- Left: CT. Right: PSMA PET, same axial level, [68Ga]Ga-PSMA-11 tracer
- PET matrix 256×256, 2.7 mm in-plane voxel size
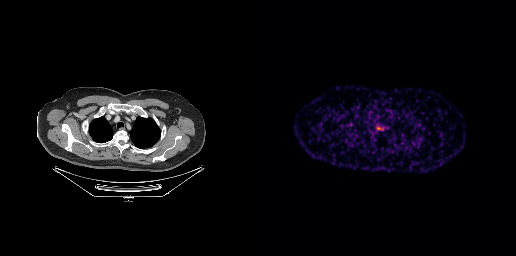
Findings: This slice has no annotated PSMA-avid lesion.